Face de-identified by blanking a block of the head.
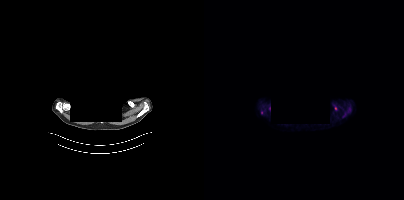
Coordinates are pixels of the whole 404×200 image, on the PET (right) panel. Small PSMA-avid foci (2 to 4 PET voxels across) near (center x, center y): (261, 112) | (335, 108).